Technique: Paired axial CT (left) and PSMA PET (right), 18F tracer. acquired on GE Discovery 690. slice 221 of 263.
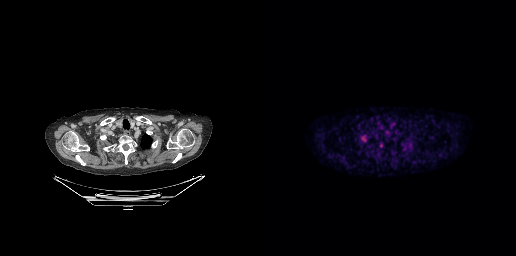
Findings: Coordinates are pixels of the whole 516×256 image, on the PET (right) panel. PSMA-avid tumor lesion bounding box (x0, y0)-(x1, y1): (364, 135)-(366, 141). Small PSMA-avid focus (2 to 4 PET voxels across) near (center x, center y): (381, 145).